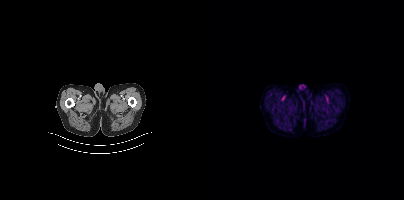
{"image_size":[404,200],"boxes_on":"pet_panel","coord_format":"x0,y0,x1,y1","psma_avid_lesions":false,"modality":"PSMA PET/CT","view":"axial","tracer":"18F"}